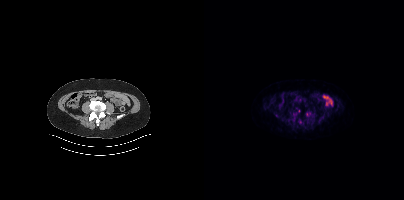
{"modality":"PSMA PET/CT","view":"axial","tracer":"[18F]PSMA-1007","image_size":[404,200],"boxes_on":"pet_panel","coord_format":"x0,y0,x1,y1","partial":true,"lesion_bboxes":[]}